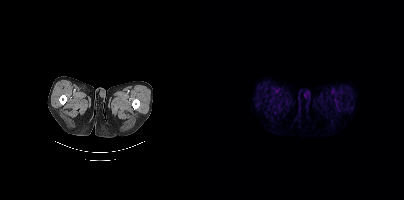
This slice has no annotated PSMA-avid lesion.
modality: PSMA PET/CT | tracer: 18F | view: axial